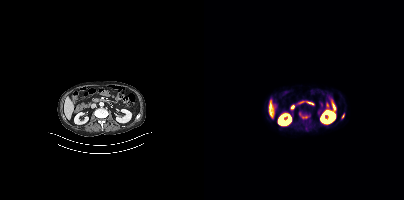
{"modality":"PSMA PET/CT","view":"axial","tracer":"18F-PSMA","image_size":[404,200],"boxes_on":"pet_panel","coord_format":"x0,y0,x1,y1","partial":true,"lesion_bboxes":[],"small_foci_centers":[[342,116],[303,116]]}